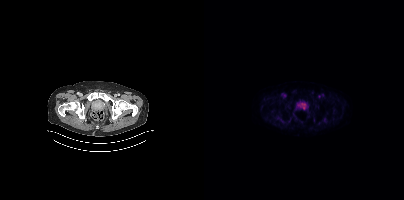
Findings: Coordinates are pixels of the whole 404×200 image, on the PET (right) panel. PSMA-avid tumor lesion bounding box (x0,y0,x1,y1): [299,103,306,109].
- Left: CT. Right: PSMA PET, same axial level, 18F-PSMA tracer
- acquired on Siemens Biograph mCT Flow 20
- slice position z = -1531 mm
- PET matrix 200×200, 4.1 mm in-plane voxel size